Paired axial CT (left) and PSMA PET (right), 18F tracer. PET matrix 200×200, 4.1 mm in-plane voxel size.
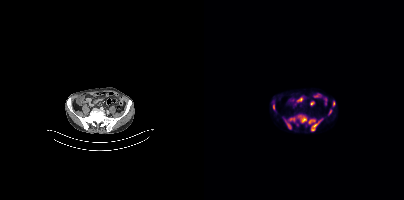
Coordinates are pixels of the whole 404×200 image, on the PET (right) panel. PSMA-avid tumor lesion bounding boxes (x1, y1, x2, y2): x1=308 y1=118 x2=323 y2=131; x1=297 y1=115 x2=306 y2=122; x1=289 y1=117 x2=295 y2=121; x1=285 y1=120 x2=291 y2=128; x1=273 y1=104 x2=275 y2=110; x1=333 y1=101 x2=335 y2=106; x1=329 y1=109 x2=331 y2=114.